modality: PSMA PET/CT | tracer: 18F | view: axial | PET matrix: 200×200
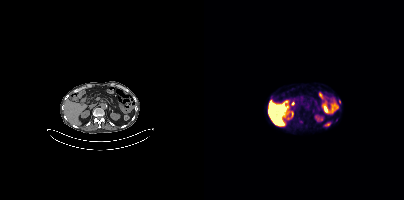
Only PSMA-avid lesion pieces thinner than 2 PET voxels on this slice (not listed).